Technique: Paired axial CT (left) and PSMA PET (right), [18F]PSMA-1007 tracer. slice position z = -1563 mm. PET matrix 200×200, 4.1 mm in-plane voxel size.
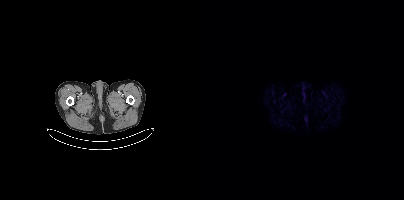
Findings: No PSMA-avid tumor lesions on this slice.